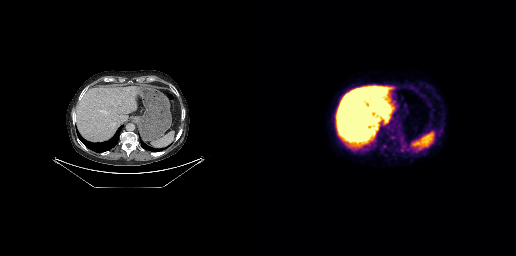
Findings: Coordinates are pixels of the whole 516×256 image, on the PET (right) panel. PSMA-avid tumor lesion bounding box (x0,y0,x1,y1): [369,91,374,95].
Technique: Left: CT. Right: PSMA PET, same axial level, 18F-PSMA tracer.